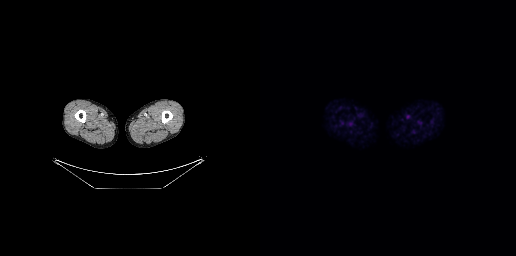
Technique: Left: CT. Right: PSMA PET, same axial level, 18F tracer.
Findings: No tumor lesions annotated on this slice.